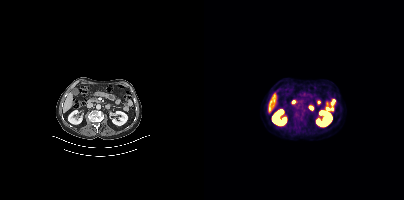
Coordinates are pixels of the whole 404×200 image, on the PET (right) panel. Small PSMA-avid focus (2 to 4 PET voxels across) near (center x, center y): (303, 110).